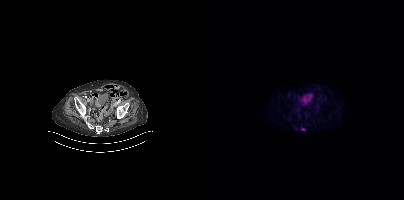
Coordinates are pixels of the whole 404×200 image, on the PET (right) panel. PSMA-avid tumor lesion bounding box (x0,y0,x1,y1): [301,128,305,130].